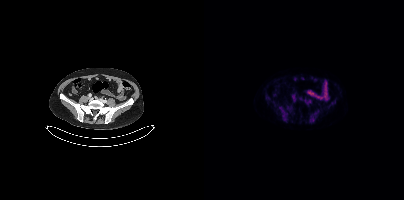
{"image_size":[404,200],"boxes_on":"pet_panel","coord_format":"x0,y0,x1,y1","psma_avid_lesions":false,"modality":"PSMA PET/CT","view":"axial","tracer":"18F-PSMA"}